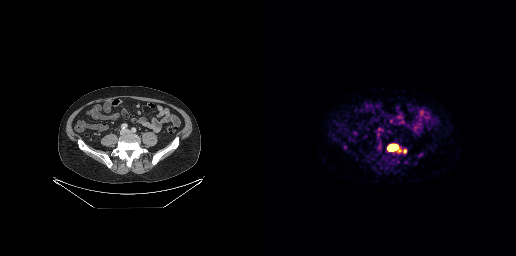
{"modality":"PSMA PET/CT","view":"axial","tracer":"68Ga","image_size":[516,256],"boxes_on":"pet_panel","coord_format":"x0,y0,x1,y1","lesion_bboxes":[[387,144,398,151]],"small_foci_centers":[[404,151]]}